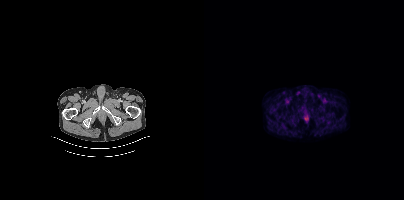
Only PSMA-avid lesion pieces thinner than 2 PET voxels on this slice (not listed).